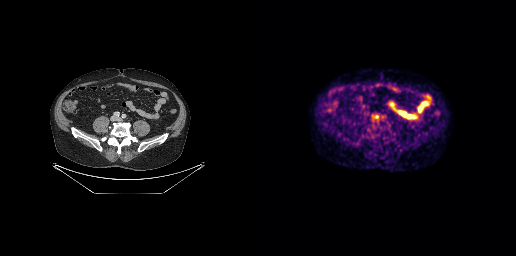
Left: CT. Right: PSMA PET, same axial level, 18F-PSMA tracer. PET matrix 256×256, 2.7 mm in-plane voxel size. No tumor lesions annotated on this slice.